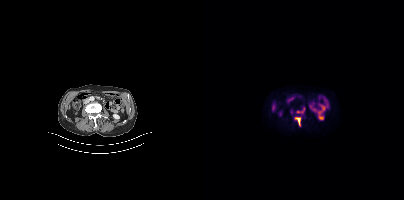
Coordinates are pixels of the whole 404×200 image, on the PET (right) panel. PSMA-avid tumor lesion bounding boxes (x1, y1, x2, y2): x1=295 y1=117 x2=300 y2=126 | x1=297 y1=108 x2=304 y2=113. Left: CT. Right: PSMA PET, same axial level, 18F tracer. PET matrix 200×200, 4.1 mm in-plane voxel size.